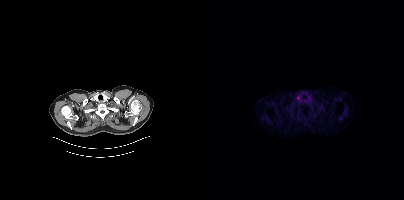
No tumor lesions annotated on this slice.